modality: PSMA PET/CT | tracer: 18F-PSMA | view: axial
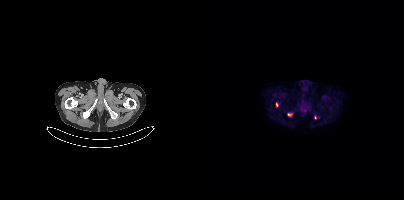
Coordinates are pixels of the whole 404×200 image, on the PET (right) panel. PSMA-avid tumor lesion bounding boxes (x0,y0,x1,y1): [287,113,292,116]; [276,102,278,107]. Small PSMA-avid focus (2 to 4 PET voxels across) near (center x, center y): (315, 117).